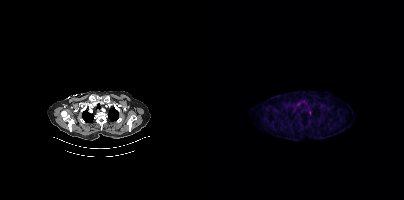
{"modality":"PSMA PET/CT","view":"axial","tracer":"18F-PSMA","image_size":[404,200],"boxes_on":"pet_panel","coord_format":"x0,y0,x1,y1","lesion_bboxes":[],"small_foci_centers":[[309,112]]}